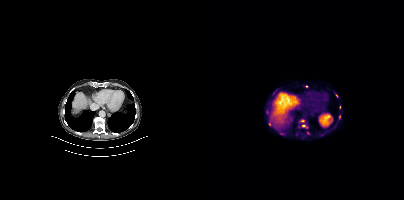
Coordinates are pixels of the whole 404×200 image, on the PET (right) panel. (showing 7 of 8 foci) Small PSMA-avid foci (2 to 4 PET voxels across) near (center x, center y): (339, 116); (303, 125); (306, 86); (267, 111); (302, 120); (269, 124); (336, 95).